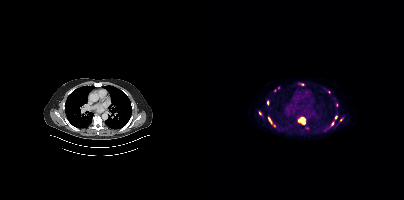
{"modality":"PSMA PET/CT","view":"axial","tracer":"[18F]PSMA-1007","image_size":[404,200],"boxes_on":"pet_panel","coord_format":"x0,y0,x1,y1","partial":true,"lesion_bboxes":[[298,117,305,124],[268,117,271,123]],"small_foci_centers":[[267,102],[336,117],[260,113],[332,123]]}